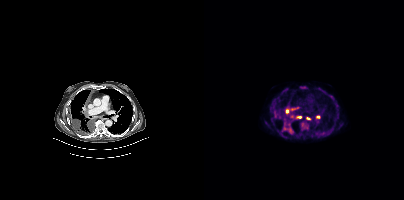
Coordinates are pixels of the whole 404×200 image, on the PET (right) panel. PSMA-avid tumor lesion bounding boxes (x0, y0)-(x1, y1): (283, 124)-(293, 134); (300, 86)-(306, 88); (291, 108)-(296, 110); (286, 109)-(289, 113). Small PSMA-avid foci (2 to 4 PET voxels across) near (center x, center y): (274, 112); (299, 117); (292, 116); (318, 116); (308, 118).